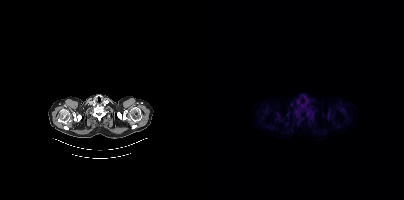
{"modality":"PSMA PET/CT","view":"axial","tracer":"18F-PSMA","image_size":[404,200],"boxes_on":"pet_panel","coord_format":"x0,y0,x1,y1","psma_avid_lesions":false}